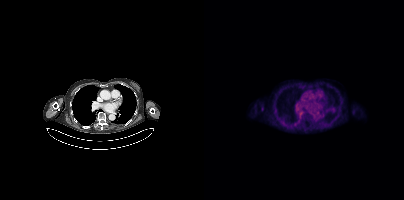
{"modality":"PSMA PET/CT","view":"axial","tracer":"18F","image_size":[404,200],"boxes_on":"pet_panel","coord_format":"x0,y0,x1,y1","psma_avid_lesions":false}